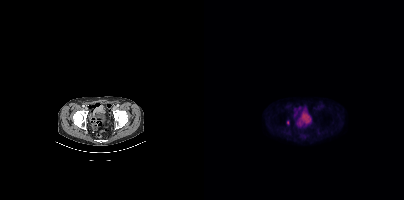
Coordinates are pixels of the whole 404×200 image, on the PET (right) panel. Small PSMA-avid focus (2 to 4 PET voxels across) near (center x, center y): (287, 122).